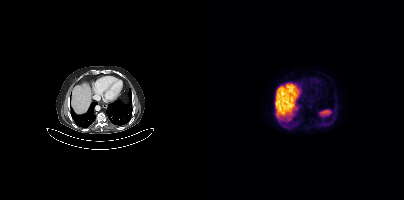
No PSMA-avid tumor lesions on this slice.